Technique: Two-panel axial: CT | PSMA PET, [68Ga]Ga-PSMA-11 tracer. PET matrix 200×200, 4.1 mm in-plane voxel size.
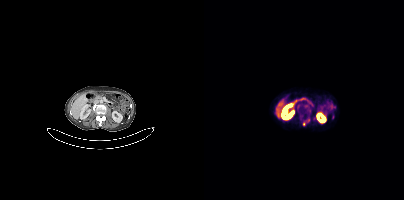
Findings: Coordinates are pixels of the whole 404×200 image, on the PET (right) panel. (showing 2 of 4 foci) Small PSMA-avid foci (2 to 4 PET voxels across) near (center x, center y): (307, 120) | (304, 123).